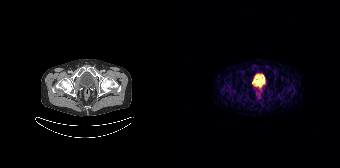
{"modality":"PSMA PET/CT","view":"axial","tracer":"68Ga","image_size":[340,168],"boxes_on":"pet_panel","coord_format":"x0,y0,x1,y1","psma_avid_lesions":false}